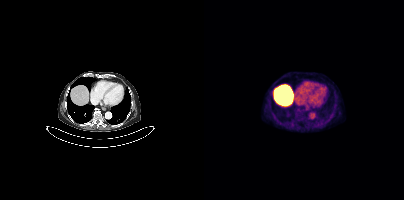
{"modality":"PSMA PET/CT","view":"axial","tracer":"[18F]PSMA-1007","image_size":[404,200],"boxes_on":"pet_panel","coord_format":"x0,y0,x1,y1","partial":true,"lesion_bboxes":[]}